Technique: Two-panel axial: CT | PSMA PET, [18F]PSMA-1007 tracer. PET matrix 200×200, 4.1 mm in-plane voxel size.
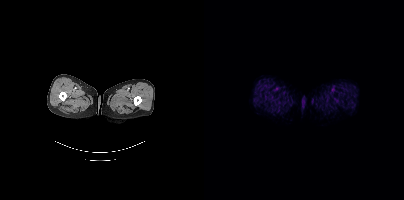
Findings: This slice has no annotated PSMA-avid lesion.